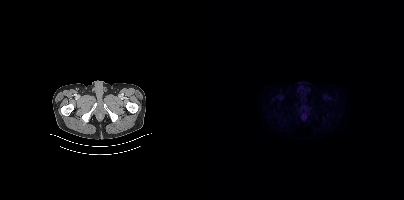
{"modality":"PSMA PET/CT","view":"axial","tracer":"[18F]PSMA-1007","image_size":[404,200],"boxes_on":"pet_panel","coord_format":"x0,y0,x1,y1","psma_avid_lesions":false}